Left: CT. Right: PSMA PET, same axial level, 18F-PSMA tracer. Acquired on Siemens Biograph mCT Flow 20. Slice position z = -896 mm. PET matrix 200×200, 4.1 mm in-plane voxel size.
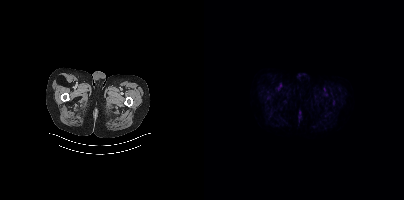
Negative for PSMA-avid disease on this slice.